Technique: Paired axial CT (left) and PSMA PET (right), 18F tracer. acquired on Siemens Biograph 64-4R TruePoint. slice position z = 2078 mm. PET matrix 168×168, 4.1 mm in-plane voxel size.
Note: A rectangle over the head was blacked out to remove identifiable facial features.
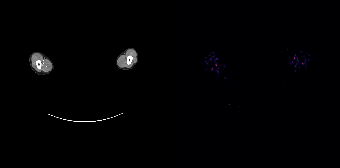
Findings: Negative for PSMA-avid disease on this slice.